Technique: Left: CT. Right: PSMA PET, same axial level, 18F tracer. PET matrix 168×168, 4.1 mm in-plane voxel size.
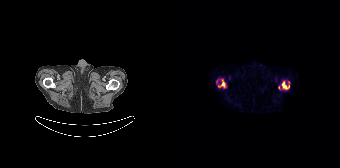
Findings: Coordinates are pixels of the whole 340×168 image, on the PET (right) panel. PSMA-avid tumor lesion bounding boxes (x0, y0)-(x1, y1): (282, 81)-(289, 89); (218, 79)-(225, 87).